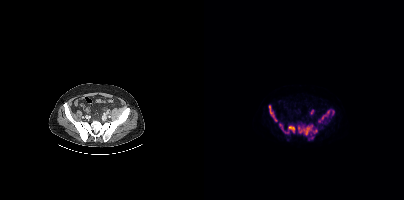
Paired axial CT (left) and PSMA PET (right), 18F-PSMA tracer. Acquired on Siemens Biograph mCT Flow 20. Slice position z = -922 mm. PET matrix 200×200, 4.1 mm in-plane voxel size.
Coordinates are pixels of the whole 404×200 image, on the PET (right) panel. PSMA-avid tumor lesion bounding boxes (partial; 1 more focus not listed):
| # | x0 | y0 | x1 | y1 |
|---|---|---|---|---|
| 1 | 298 | 125 | 312 | 135 |
| 2 | 318 | 109 | 334 | 122 |
| 3 | 269 | 105 | 276 | 121 |
| 4 | 288 | 126 | 294 | 132 |
| 5 | 313 | 128 | 317 | 133 |
| 6 | 309 | 135 | 313 | 139 |
| 7 | 279 | 124 | 283 | 130 |
Small PSMA-avid focus (2 to 4 PET voxels across) near (center x, center y): (287, 132).